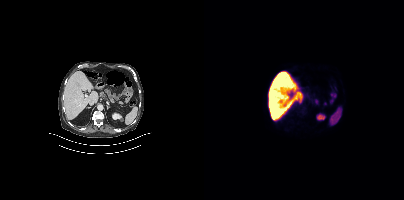
{"modality":"PSMA PET/CT","view":"axial","tracer":"[18F]PSMA-1007","image_size":[404,200],"boxes_on":"pet_panel","coord_format":"x0,y0,x1,y1","psma_avid_lesions":false}